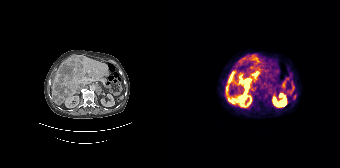
Coordinates are pixels of the whole 340×168 image, on the PET (right) panel. PSMA-avid tumor lesion bounding boxes (partial; 2 more foci not listed):
| # | x0 | y0 | x1 | y1 |
|---|---|---|---|---|
| 1 | 226 | 73 | 251 | 105 |
| 2 | 251 | 67 | 260 | 78 |
| 3 | 225 | 71 | 235 | 91 |
| 4 | 250 | 54 | 258 | 62 |
| 5 | 240 | 57 | 244 | 61 |
Paired axial CT (left) and PSMA PET (right), [68Ga]Ga-PSMA-11 tracer.